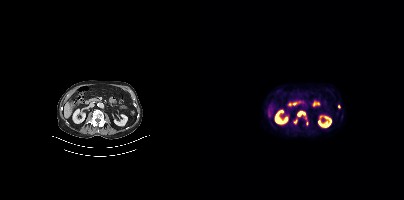
Left: CT. Right: PSMA PET, same axial level, 18F tracer. Acquired on Siemens Biograph mCT Flow 20. PET matrix 200×200, 4.1 mm in-plane voxel size. Coordinates are pixels of the whole 404×200 image, on the PET (right) panel. (showing 3 of 4 foci) PSMA-avid tumor lesion bounding boxes (x0, y0)-(x1, y1): (298, 111)-(304, 115); (293, 119)-(297, 124). Small PSMA-avid focus (2 to 4 PET voxels across) near (center x, center y): (339, 106).